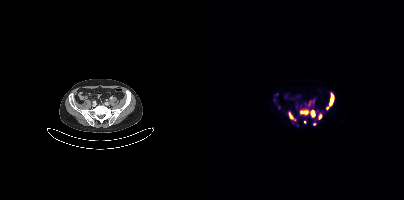
{"modality":"PSMA PET/CT","view":"axial","tracer":"18F-PSMA","image_size":[404,200],"boxes_on":"pet_panel","coord_format":"x0,y0,x1,y1","partial":true,"lesion_bboxes":[[300,109,308,115],[330,93,333,104],[289,113,296,121],[311,110,315,116],[318,113,321,119],[309,101,310,105]],"small_foci_centers":[[305,122],[314,124],[327,107]]}